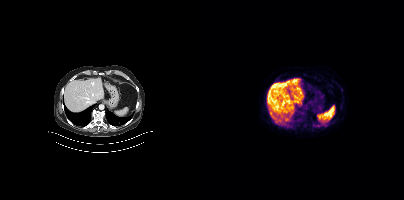
{"modality":"PSMA PET/CT","view":"axial","tracer":"18F","image_size":[404,200],"boxes_on":"pet_panel","coord_format":"x0,y0,x1,y1","psma_avid_lesions":false}